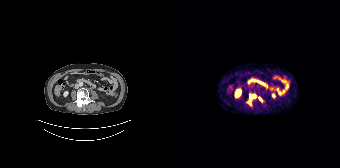
- Paired axial CT (left) and PSMA PET (right), [68Ga]Ga-PSMA-11 tracer
- slice position z = -1112 mm
Findings: Coordinates are pixels of the whole 340×168 image, on the PET (right) panel. PSMA-avid tumor lesion bounding boxes (x0, y0)-(x1, y1): (235, 90)-(240, 96) / (250, 94)-(255, 98) / (259, 97)-(262, 101). Small PSMA-avid focus (2 to 4 PET voxels across) near (center x, center y): (249, 103).